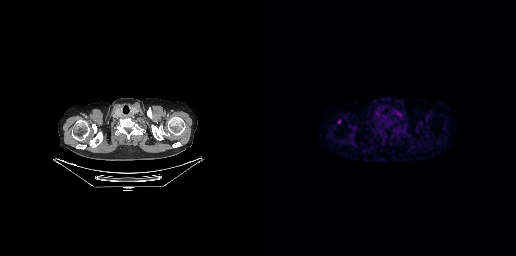
Two-panel axial: CT | PSMA PET, 18F-PSMA tracer. PET matrix 256×256, 2.7 mm in-plane voxel size. Coordinates are pixels of the whole 516×256 image, on the PET (right) panel. Small PSMA-avid focus (2 to 4 PET voxels across) near (center x, center y): (339, 121).